Left: CT. Right: PSMA PET, same axial level, 18F-PSMA tracer.
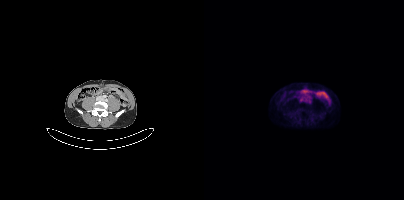
Coordinates are pixels of the whole 404×200 image, on the PET (right) panel. Small PSMA-avid focus (2 to 4 PET voxels across) near (center x, center y): (310, 111).